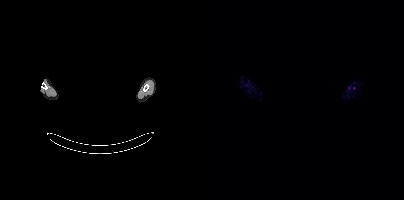
Technique: Two-panel axial: CT | PSMA PET, [18F]PSMA-1007 tracer. slice position z = -832 mm. PET matrix 200×200, 4.1 mm in-plane voxel size.
Note: Privacy masking over the head, with the pixels inside a rectangle set to black.
Findings: Negative for PSMA-avid disease on this slice.